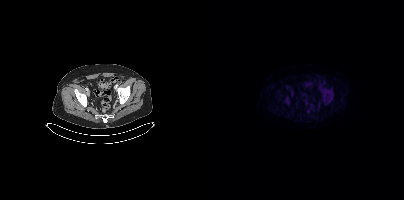
{"modality":"PSMA PET/CT","view":"axial","tracer":"18F-PSMA","image_size":[404,200],"boxes_on":"pet_panel","coord_format":"x0,y0,x1,y1","psma_avid_lesions":false}